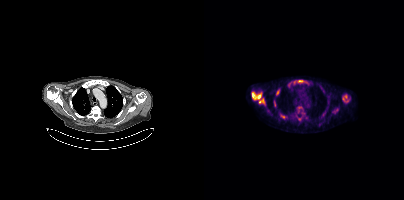
Coordinates are pixels of the whole 404×200 image, on the PET (right) panel. (showing 7 of 9 foci) PSMA-avid tumor lesion bounding boxes (x0, y0)-(x1, y1): (252, 92)-(264, 103) / (343, 95)-(348, 101) / (297, 80)-(306, 82) / (276, 91)-(279, 95) / (282, 115)-(286, 118). Small PSMA-avid foci (2 to 4 PET voxels across) near (center x, center y): (275, 105) / (299, 107).